Paired axial CT (left) and PSMA PET (right), 18F tracer. Acquired on Siemens Biograph 64-4R TruePoint.
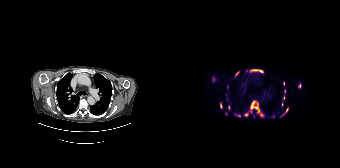
Coordinates are pixels of the whole 340×168 image, on the PET (right) panel. (showing 15 of 18 foci) PSMA-avid tumor lesion bounding boxes (x0,y0,x1,y1): [250,100,263,116]; [250,69,263,73]; [220,103,222,108]; [235,71,239,76]; [285,108,288,112]. Small PSMA-avid foci (2 to 4 PET voxels across) near (center x, center y): (299, 85); (246, 114); (283, 97); (228, 107); (239, 115); (284, 91); (282, 103); (283, 83); (225, 113); (246, 70).